- Two-panel axial: CT | PSMA PET, 18F tracer
- acquired on Siemens Biograph mCT Flow 20
- PET matrix 200×200, 4.1 mm in-plane voxel size
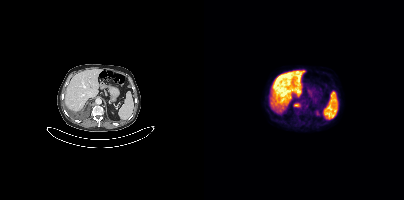
Findings: Coordinates are pixels of the whole 404×200 image, on the PET (right) panel. PSMA-avid tumor lesion bounding box (x0, y0)-(x1, y1): (294, 103)-(299, 106).